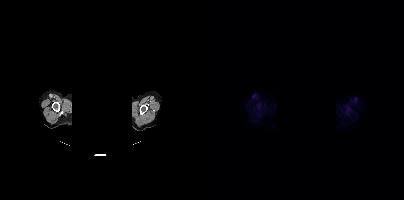
Findings: Coordinates are pixels of the whole 404×200 image, on the PET (right) panel. Small PSMA-avid focus (2 to 4 PET voxels across) near (center x, center y): (355, 99).
Technique: Two-panel axial: CT | PSMA PET, 18F tracer. acquired on Siemens Biograph mCT Flow 20. PET matrix 200×200, 4.1 mm in-plane voxel size.
Note: Head region blanked for anonymization (face removed).